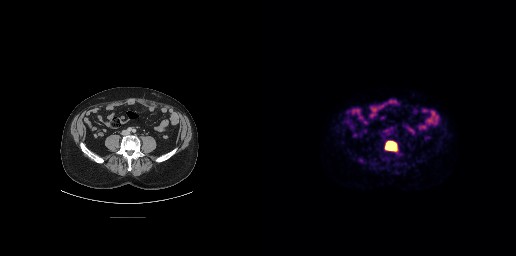
Coordinates are pixels of the whole 516×256 image, on the PET (right) panel. PSMA-avid tumor lesion bounding box (x0,y0,x1,y1): [384,140,397,152].